Left: CT. Right: PSMA PET, same axial level, [18F]PSMA-1007 tracer. Slice position z = -1471 mm. PET matrix 200×200, 4.1 mm in-plane voxel size.
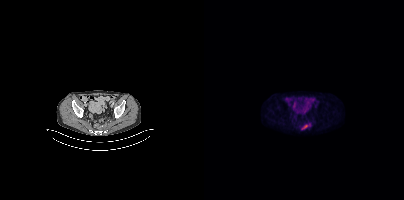
Coordinates are pixels of the whole 404×200 image, on the PET (right) panel. PSMA-avid tumor lesion bounding box (x0, y0)-(x1, y1): (301, 124)-(310, 129).